Left: CT. Right: PSMA PET, same axial level, 18F-PSMA tracer. Acquired on Siemens Biograph mCT Flow 20. PET matrix 200×200, 4.1 mm in-plane voxel size.
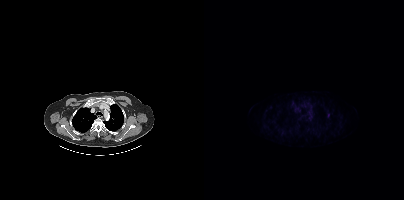
Coordinates are pixels of the whole 404×200 image, on the PET (right) panel. Small PSMA-avid focus (2 to 4 PET voxels across) near (center x, center y): (328, 114).